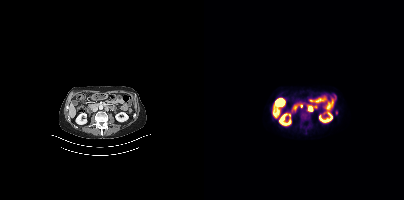
Coordinates are pixels of the whole 404×200 image, on the PET (right) panel. Small PSMA-avid focus (2 to 4 PET voxels across) near (center x, center y): (310, 108).